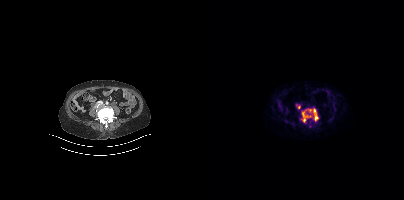
Coordinates are pixels of the whole 404×200 image, on the PET (right) panel. PSMA-avid tumor lesion bounding boxes:
| # | x0 | y0 | x1 | y1 |
|---|---|---|---|---|
| 1 | 301 | 108 | 318 | 122 |
| 2 | 296 | 104 | 300 | 108 |
Two-panel axial: CT | PSMA PET, 68Ga tracer. Slice 136 of 397.